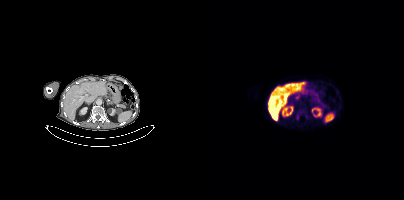
Technique: Left: CT. Right: PSMA PET, same axial level, 18F-PSMA tracer. PET matrix 200×200, 4.1 mm in-plane voxel size.
Findings: Coordinates are pixels of the whole 404×200 image, on the PET (right) panel. PSMA-avid tumor lesion bounding box (x0, y0)-(x1, y1): (297, 115)-(298, 119).